Technique: Paired axial CT (left) and PSMA PET (right), [18F]PSMA-1007 tracer. acquired on Siemens Biograph mCT Flow 20. slice 58 of 407.
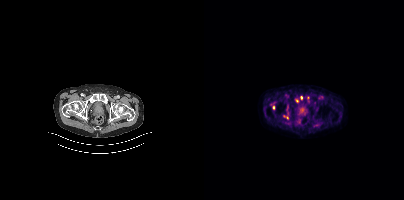
Findings: Coordinates are pixels of the whole 404×200 image, on the PET (right) panel. (showing 3 of 4 foci) Small PSMA-avid foci (2 to 4 PET voxels across) near (center x, center y): (297, 101), (301, 97), (273, 107).